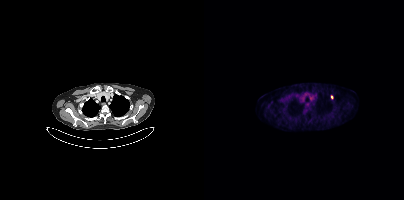
{"modality":"PSMA PET/CT","view":"axial","tracer":"18F","image_size":[404,200],"boxes_on":"pet_panel","coord_format":"x0,y0,x1,y1","lesion_bboxes":[],"small_foci_centers":[[331,97]]}